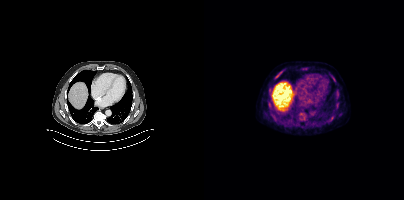
{"modality":"PSMA PET/CT","view":"axial","tracer":"18F-PSMA","image_size":[404,200],"boxes_on":"pet_panel","coord_format":"x0,y0,x1,y1","lesion_bboxes":[[277,71,282,76],[332,77,335,81]],"small_foci_centers":[[269,103],[331,117],[337,104],[274,78]]}